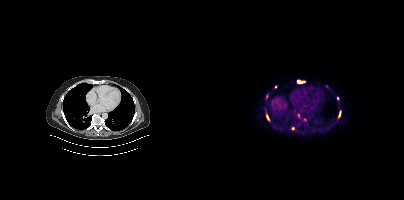
{"modality":"PSMA PET/CT","view":"axial","tracer":"18F-PSMA","image_size":[404,200],"boxes_on":"pet_panel","coord_format":"x0,y0,x1,y1","partial":true,"lesion_bboxes":[[297,80,304,83],[338,111,341,117],[266,115,269,120]],"small_foci_centers":[[293,128],[337,98],[275,86],[298,114],[304,119]]}